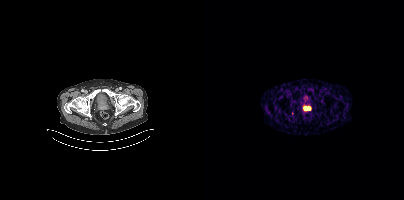
Coordinates are pixels of the whole 404×200 image, on the PET (right) panel. PSMA-avid tumor lesion bounding box (x0, y0)-(x1, y1): (304, 106)-(310, 110).